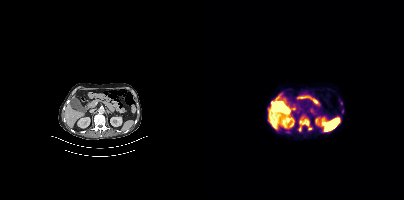
Coordinates are pixels of the whole 404×200 image, on the PET (right) panel. (showing 2 of 3 foci) PSMA-avid tumor lesion bounding box (x1, y1, x2, y2): x1=299 y1=121 x2=311 y2=131. Small PSMA-avid focus (2 to 4 PET voxels across) near (center x, center y): (342, 111).